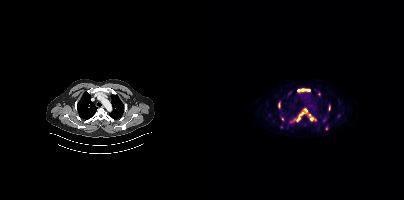
- Two-panel axial: CT | PSMA PET, 18F-PSMA tracer
- acquired on Siemens Biograph mCT Flow 20
Findings: Coordinates are pixels of the whole 404×200 image, on the PET (right) panel. (showing 9 of 11 foci) PSMA-avid tumor lesion bounding boxes (x0,y0,x1,y1): [295,112,303,121]; [297,89,310,91]; [278,102,280,107]; [329,105,330,110]. Small PSMA-avid foci (2 to 4 PET voxels across) near (center x, center y): (311, 118); (290, 121); (305, 110); (282, 119); (326, 128).